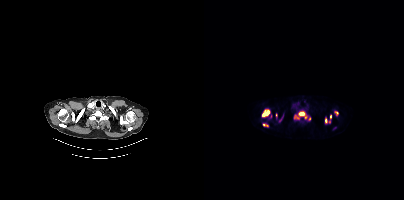
Coordinates are pixels of the whole 404×200 image, on the PET (right) panel. (showing 8 of 9 foci) PSMA-avid tumor lesion bounding boxes (x0, y0)-(x1, y1): (298, 111)-(306, 118) | (262, 110)-(269, 116) | (294, 115)-(298, 118) | (325, 118)-(327, 122) | (263, 124)-(267, 126). Small PSMA-avid foci (2 to 4 PET voxels across) near (center x, center y): (336, 112) | (330, 116) | (309, 118).